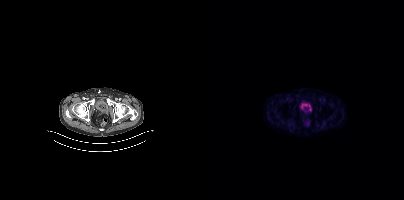
Findings: No tumor lesions annotated on this slice.
Technique: Paired axial CT (left) and PSMA PET (right), 18F-PSMA tracer. acquired on Siemens Biograph mCT Flow 20. slice position z = -960 mm.